Technique: Two-panel axial: CT | PSMA PET, 18F tracer.
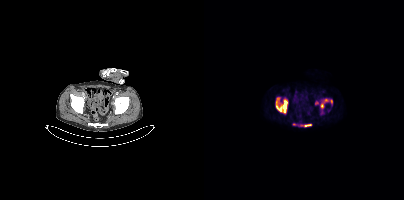
Findings: Coordinates are pixels of the whole 404×200 image, on the PET (right) panel. PSMA-avid tumor lesion bounding boxes (x1, y1, x2, y2): x1=275 y1=97 x2=288 y2=114 | x1=320 y1=99 x2=332 y2=108 | x1=300 y1=124 x2=311 y2=127. Small PSMA-avid foci (2 to 4 PET voxels across) near (center x, center y): (316, 102) | (294, 124) | (321, 111).